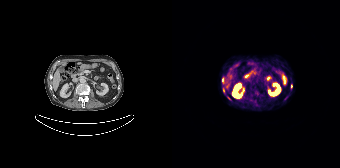
Two-panel axial: CT | PSMA PET, 68Ga-PSMA tracer. Acquired on Siemens Biograph 64-4R TruePoint. PET matrix 168×168, 4.1 mm in-plane voxel size. Coordinates are pixels of the whole 340×168 image, on the PET (right) panel. (showing 3 of 4 foci) PSMA-avid tumor lesion bounding box (x0, y0)-(x1, y1): (222, 77)-(224, 82). Small PSMA-avid foci (2 to 4 PET voxels across) near (center x, center y): (223, 89) / (291, 86).